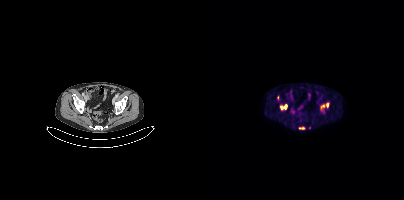
Coordinates are pixels of the whole 404×200 image, on the PET (right) panel. PSMA-avid tumor lesion bounding boxes (x1, y1, x2, y2): x1=320 y1=102 x2=329 y2=111 / x1=280 y1=104 x2=287 y2=110 / x1=299 y1=127 x2=305 y2=129. Small PSMA-avid focus (2 to 4 PET voxels across) near (center x, center y): (277, 97).